- Two-panel axial: CT | PSMA PET, 68Ga-PSMA tracer
- PET matrix 200×200, 4.1 mm in-plane voxel size
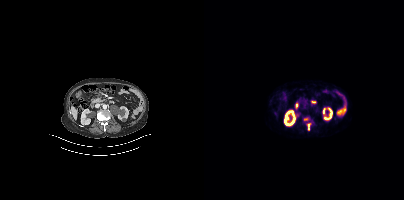
Findings: Coordinates are pixels of the whole 404×200 image, on the PET (right) panel. (showing 1 of 2 foci) PSMA-avid tumor lesion bounding box (x0,y0,x1,y1): [307,123,311,130].